modality: PSMA PET/CT | tracer: 68Ga | view: axial
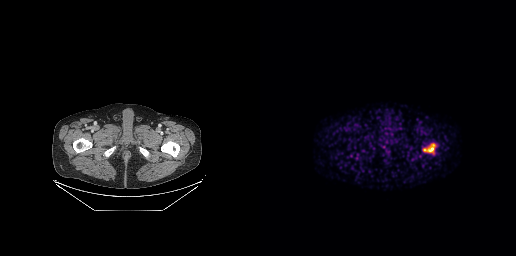
Coordinates are pixels of the whole 516×256 image, on the PET (right) panel. PSMA-avid tumor lesion bounding box (x1, y1, x2, y2): x1=424 y1=144 x2=434 y2=151.